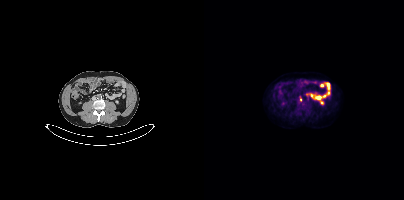
{"modality":"PSMA PET/CT","view":"axial","tracer":"[18F]PSMA-1007","image_size":[404,200],"boxes_on":"pet_panel","coord_format":"x0,y0,x1,y1","partial":true,"lesion_bboxes":[],"small_foci_centers":[[300,99]]}